modality: PSMA PET/CT | tracer: 18F | view: axial | PET matrix: 200×200
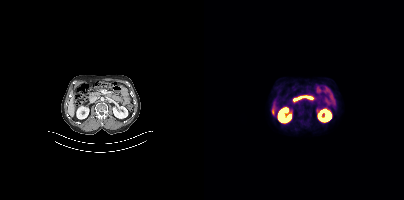
No tumor lesions annotated on this slice.